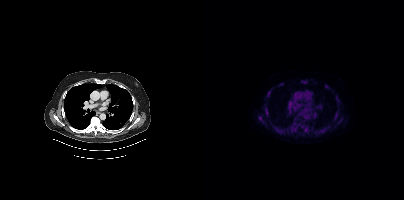
Findings: Coordinates are pixels of the whole 404×200 image, on the PET (right) panel. PSMA-avid tumor lesion bounding boxes (x1, y1, x2, y2): x1=295 y1=119 x2=302 y2=125; x1=273 y1=126 x2=280 y2=132; x1=291 y1=127 x2=295 y2=132; x1=264 y1=108 x2=268 y2=115; x1=303 y1=126 x2=308 y2=131; x1=321 y1=128 x2=328 y2=132; x1=258 y1=117 x2=262 y2=121; x1=302 y1=80 x2=306 y2=83; x1=335 y1=111 x2=338 y2=116; x1=269 y1=120 x2=271 y2=125. Small PSMA-avid foci (2 to 4 PET voxels across) near (center x, center y): (326, 86); (269, 91); (281, 83); (268, 96); (336, 97).
Technique: Two-panel axial: CT | PSMA PET, [18F]PSMA-1007 tracer. acquired on Siemens Biograph mCT Flow 20. slice 328 of 464. PET matrix 200×200, 4.1 mm in-plane voxel size.